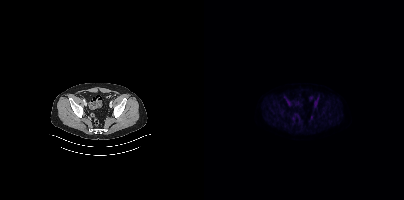
Findings: No tumor lesions annotated on this slice.
Technique: Left: CT. Right: PSMA PET, same axial level, [18F]PSMA-1007 tracer. acquired on Siemens Biograph mCT Flow 20. slice position z = -1442 mm. PET matrix 200×200, 4.1 mm in-plane voxel size.